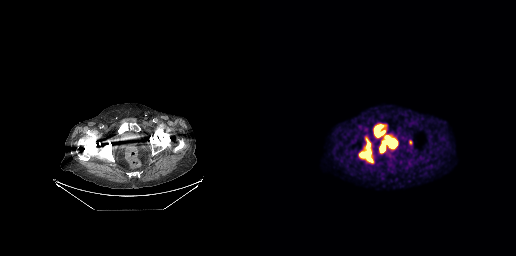
{"image_size":[516,256],"boxes_on":"pet_panel","coord_format":"x0,y0,x1,y1","lesion_bboxes":[[359,142,372,162],[374,125,385,137]],"modality":"PSMA PET/CT","view":"axial","tracer":"18F-PSMA"}